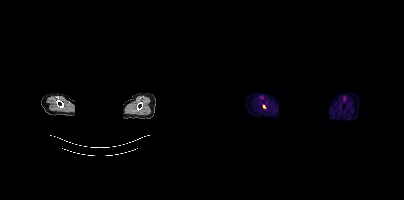
Coordinates are pixels of the whole 404×200 image, on the PET (right) panel. Small PSMA-avid focus (2 to 4 PET voxels across) near (center x, center y): (263, 106).
modality: PSMA PET/CT | tracer: [18F]PSMA-1007 | view: axial | PET matrix: 200×200 | redaction: head region blanked (face removed)